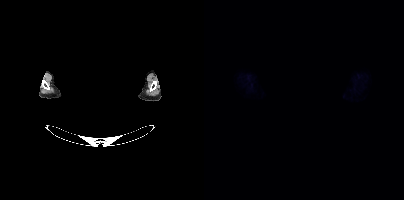
Any black rectangle over the head is a privacy mask, not anatomy. Two-panel axial: CT | PSMA PET, 18F-PSMA tracer. No PSMA-avid tumor lesions on this slice.